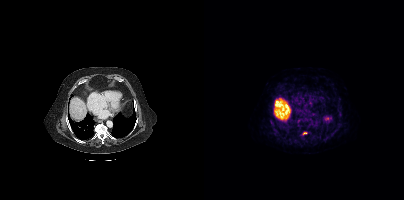
Paired axial CT (left) and PSMA PET (right), 68Ga-PSMA tracer. PET matrix 200×200, 4.1 mm in-plane voxel size. Coordinates are pixels of the whole 404×200 image, on the PET (right) panel. Small PSMA-avid focus (2 to 4 PET voxels across) near (center x, center y): (304, 133).